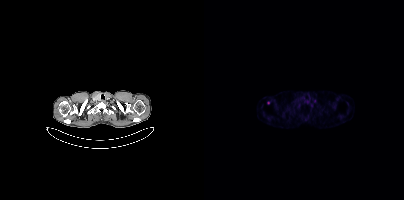
Left: CT. Right: PSMA PET, same axial level, 68Ga-PSMA tracer. Slice position z = -1114 mm. Only PSMA-avid lesion pieces thinner than 2 PET voxels on this slice (not listed).